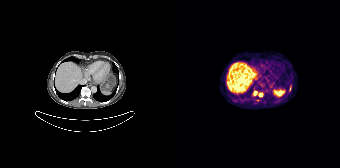
Coordinates are pixels of the whole 340×168 image, on the PET (right) panel. Small PSMA-avid foci (2 to 4 PET voxels across) near (center x, center y): (255, 92); (261, 95); (290, 86).